Technique: Two-panel axial: CT | PSMA PET, 18F-PSMA tracer. acquired on Siemens Biograph mCT Flow 20. PET matrix 200×200, 4.1 mm in-plane voxel size.
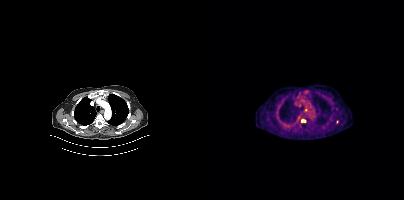
Findings: Coordinates are pixels of the whole 404×200 image, on the PET (right) panel. (showing 2 of 3 foci) Small PSMA-avid foci (2 to 4 PET voxels across) near (center x, center y): (306, 109) / (303, 121).